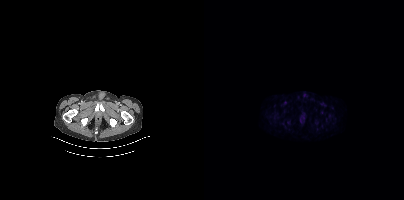
No PSMA-avid tumor lesions on this slice.